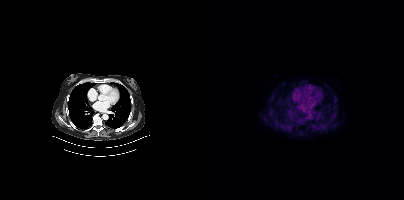
No tumor lesions annotated on this slice.